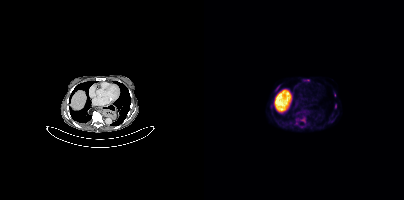
Technique: Left: CT. Right: PSMA PET, same axial level, 18F tracer. slice 217 of 354.
Findings: Coordinates are pixels of the whole 404×200 image, on the PET (right) panel. (showing 1 of 3 foci) PSMA-avid tumor lesion bounding box (x1, y1, x2, y2): x1=301 y1=118 x2=305 y2=122.